modality: PSMA PET/CT | tracer: 68Ga | view: axial | PET matrix: 200×200
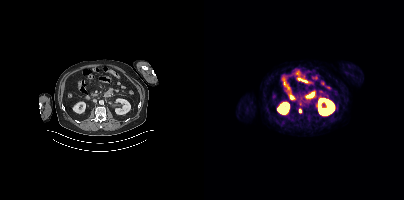
Coordinates are pixels of the whole 404×200 image, on the PET (right) panel. Small PSMA-avid focus (2 to 4 PET voxels across) near (center x, center y): (300, 111).